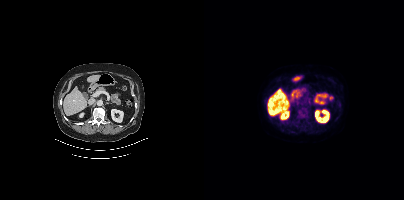
Coordinates are pixels of the whole 404×200 image, on the PET (right) panel. PSMA-avid tumor lesion bounding boxes (x1, y1, x2, y2): x1=297 y1=108 x2=307 y2=117 / x1=301 y1=124 x2=305 y2=128. Small PSMA-avid focus (2 to 4 PET voxels across) near (center x, center y): (339, 103).